Technique: Left: CT. Right: PSMA PET, same axial level, [18F]PSMA-1007 tracer. PET matrix 200×200, 4.1 mm in-plane voxel size.
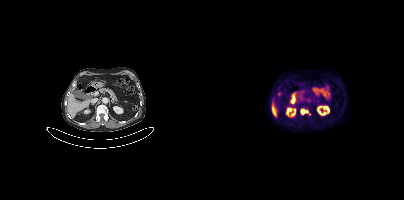
Findings: Coordinates are pixels of the whole 404×200 image, on the PET (right) panel. (showing 1 of 2 foci) PSMA-avid tumor lesion bounding box (x1, y1, x2, y2): x1=301 y1=109 x2=308 y2=114.